Paired axial CT (left) and PSMA PET (right), [18F]PSMA-1007 tracer. Slice 22 of 450. PET matrix 200×200, 4.1 mm in-plane voxel size.
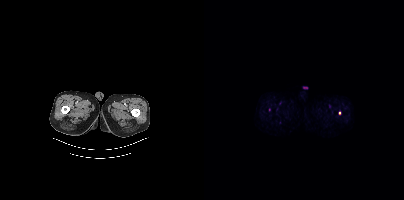
Coordinates are pixels of the whole 404×200 image, on the PET (right) panel. Small PSMA-avid foci (2 to 4 PET voxels across) near (center x, center y): (339, 113); (269, 109).